Paired axial CT (left) and PSMA PET (right), 18F-PSMA tracer. Slice 33 of 263.
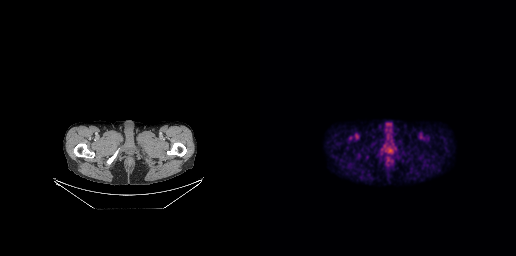
Coordinates are pixels of the whole 516×256 image, on the PET (right) panel. PSMA-avid tumor lesion bounding boxes:
| # | x0 | y0 | x1 | y1 |
|---|---|---|---|---|
| 1 | 386 | 155 | 393 | 163 |